- Two-panel axial: CT | PSMA PET, 18F-PSMA tracer
- acquired on Siemens Biograph mCT Flow 20
- slice 232 of 375
- PET matrix 200×200, 4.1 mm in-plane voxel size
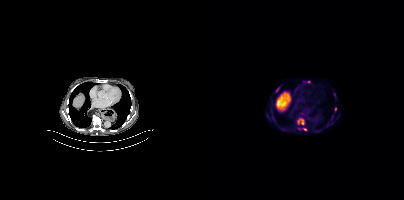
Findings: Coordinates are pixels of the whole 404×200 image, on the PET (right) panel. PSMA-avid tumor lesion bounding boxes (x0,y0,x1,y1): [297,117,304,125]; [298,128,307,130]; [275,87,279,92]; [335,107,336,111]. Small PSMA-avid foci (2 to 4 PET voxels across) near (center x, center y): (308, 82); (334, 94).